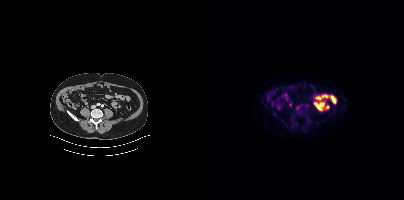
{"modality":"PSMA PET/CT","view":"axial","tracer":"[18F]PSMA-1007","image_size":[404,200],"boxes_on":"pet_panel","coord_format":"x0,y0,x1,y1","psma_avid_lesions":false}